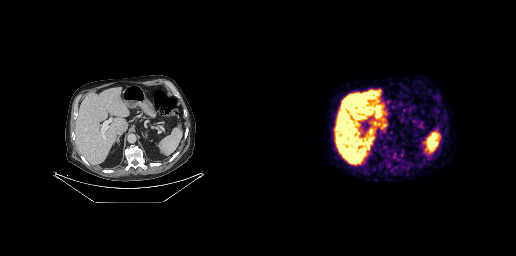
Left: CT. Right: PSMA PET, same axial level, 18F-PSMA tracer. PET matrix 256×256, 2.7 mm in-plane voxel size. No tumor lesions annotated on this slice.